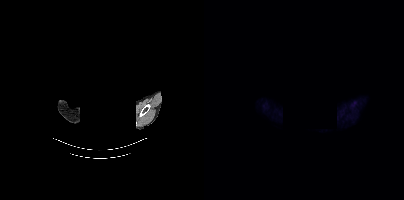
No tumor lesions annotated on this slice.
de-identification: head region blanked (face removed) | modality: PSMA PET/CT | tracer: 18F-PSMA | view: axial